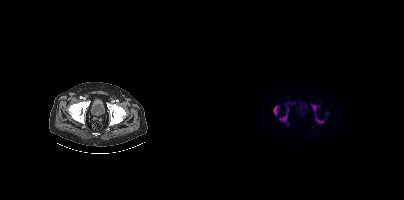
Findings: Coordinates are pixels of the whole 404×200 image, on the PET (right) panel. PSMA-avid tumor lesion bounding boxes (x0,y0,x1,y1): [273,105,279,115] [279,108,288,122] [315,117,324,123] [312,104,319,111]. Small PSMA-avid foci (2 to 4 PET voxels across) near (center x, center y): (294, 102) (326, 113).
Technique: Two-panel axial: CT | PSMA PET, 18F tracer.